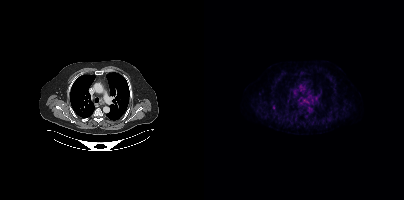
modality: PSMA PET/CT | tracer: 18F-PSMA | view: axial
Coordinates are pixels of the whole 404×200 image, on the PET (right) panel. Small PSMA-avid focus (2 to 4 PET voxels across) near (center x, center y): (274, 107).